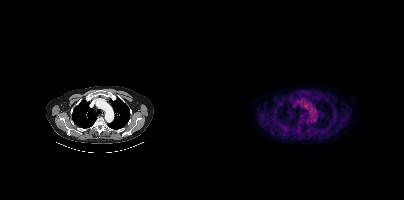
This slice has no annotated PSMA-avid lesion.